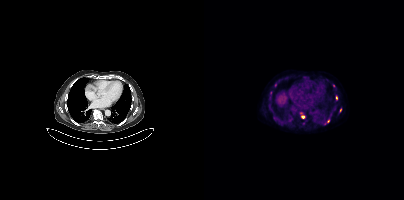
{"modality":"PSMA PET/CT","view":"axial","tracer":"18F-PSMA","image_size":[404,200],"boxes_on":"pet_panel","coord_format":"x0,y0,x1,y1","partial":true,"lesion_bboxes":[[300,112,304,118],[339,108,341,112]],"small_foci_centers":[[328,121],[336,97]]}